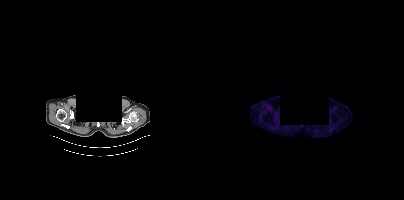
Facial anatomy redacted by setting a rectangular region of the head to black. Two-panel axial: CT | PSMA PET, [18F]PSMA-1007 tracer. No PSMA-avid tumor lesions on this slice.